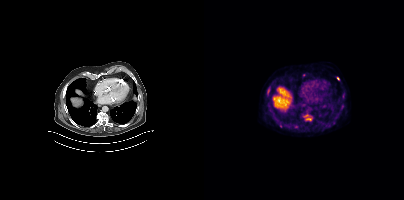
{"image_size":[404,200],"boxes_on":"pet_panel","coord_format":"x0,y0,x1,y1","partial":true,"lesion_bboxes":[[303,114,312,121]],"small_foci_centers":[[304,75],[338,78],[268,91],[296,125]],"modality":"PSMA PET/CT","view":"axial","tracer":"18F"}